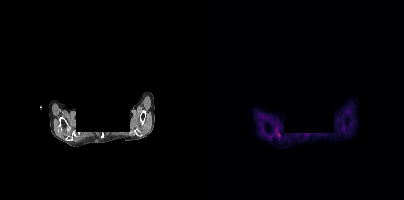
A rectangle over the head was blacked out to remove identifiable facial features. Left: CT. Right: PSMA PET, same axial level, 18F-PSMA tracer. Coordinates are pixels of the whole 404×200 image, on the PET (right) panel. Small PSMA-avid focus (2 to 4 PET voxels across) near (center x, center y): (279, 134).